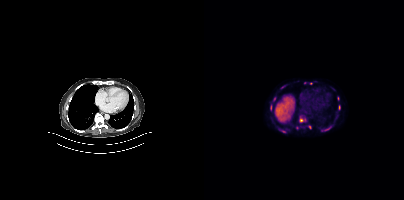
Left: CT. Right: PSMA PET, same axial level, 18F tracer. PET matrix 200×200, 4.1 mm in-plane voxel size.
Coordinates are pixels of the whole 404×200 image, on the PET (right) panel. PSMA-avid tumor lesion bounding boxes (partial; 3 more foci not listed):
| # | x0 | y0 | x1 | y1 |
|---|---|---|---|---|
| 1 | 300 | 118 | 305 | 122 |
| 2 | 323 | 126 | 331 | 130 |
| 3 | 273 | 97 | 276 | 101 |
| 4 | 281 | 130 | 285 | 132 |
| 5 | 280 | 85 | 284 | 88 |
Small PSMA-avid foci (2 to 4 PET voxels across) near (center x, center y): (338, 98); (339, 106); (310, 83).